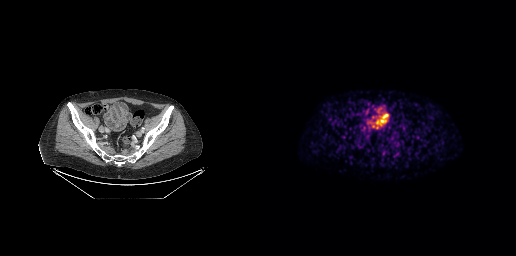
No tumor lesions annotated on this slice. Paired axial CT (left) and PSMA PET (right), 68Ga-PSMA tracer. Slice position z = -883 mm.